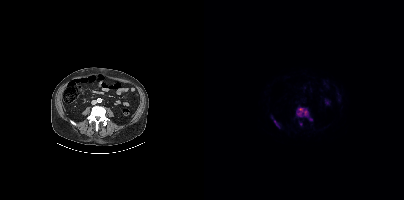
Technique: Left: CT. Right: PSMA PET, same axial level, [18F]PSMA-1007 tracer. acquired on Siemens Biograph mCT Flow 20. PET matrix 200×200, 4.1 mm in-plane voxel size.
Findings: Coordinates are pixels of the whole 404×200 image, on the PET (right) panel. PSMA-avid tumor lesion bounding boxes (x0,y0,x1,y1): [296,107,312,120]; [273,118,280,128]. Small PSMA-avid focus (2 to 4 PET voxels across) near (center x, center y): (300, 124).